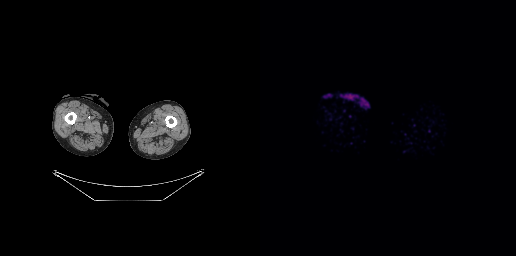
{"image_size":[516,256],"boxes_on":"pet_panel","coord_format":"x0,y0,x1,y1","psma_avid_lesions":false,"modality":"PSMA PET/CT","view":"axial","tracer":"18F"}